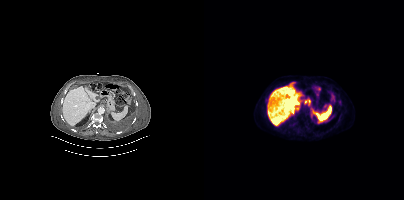
Coordinates are pixels of the whole 404×200 image, on the PET (right) panel. (showing 1 of 2 foci) PSMA-avid tumor lesion bounding box (x1, y1, x2, y2): x1=304 y1=99 x2=310 y2=105.